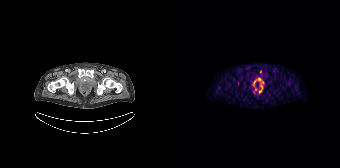
{"modality":"PSMA PET/CT","view":"axial","tracer":"68Ga-PSMA","image_size":[340,168],"boxes_on":"pet_panel","coord_format":"x0,y0,x1,y1","partial":true,"lesion_bboxes":[],"small_foci_centers":[[259,79],[260,91],[260,72],[261,86]]}